- Left: CT. Right: PSMA PET, same axial level, 18F tracer
- slice position z = -252 mm
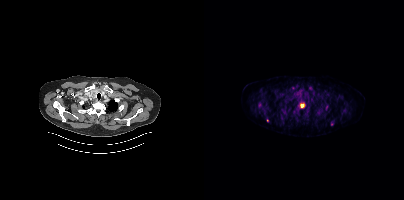
Findings: Coordinates are pixels of the whole 404×200 image, on the PET (right) panel. (showing 9 of 13 foci) PSMA-avid tumor lesion bounding boxes (x0,y0,x1,y1): [258,101,264,108]; [300,103,305,109]; [308,86,312,90]; [342,108,346,112]; [306,107,308,113]; [320,108,323,112]; [284,104,286,108]; [325,102,328,106]. Small PSMA-avid focus (2 to 4 PET voxels across) near (center x, center y): (332, 123).